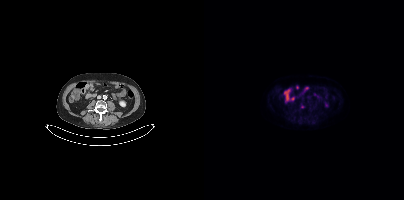
Two-panel axial: CT | PSMA PET, 18F-PSMA tracer. Coordinates are pixels of the whole 404×200 image, on the PET (right) panel. Small PSMA-avid focus (2 to 4 PET voxels across) near (center x, center y): (302, 106).